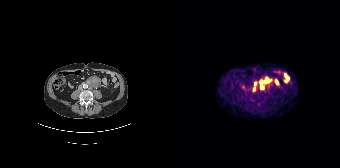
Coordinates are pixels of the whole 340×168 image, on the PET (right) panel. (showing 4 of 5 foci) PSMA-avid tumor lesion bounding box (x0, y0)-(x1, y1): (264, 77)-(271, 83). Small PSMA-avid foci (2 to 4 PET voxels across) near (center x, center y): (262, 87) | (261, 82) | (255, 83).